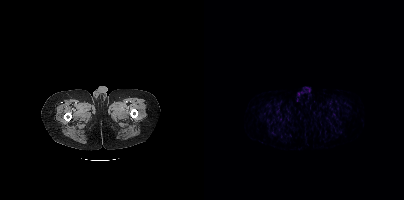
This slice has no annotated PSMA-avid lesion.